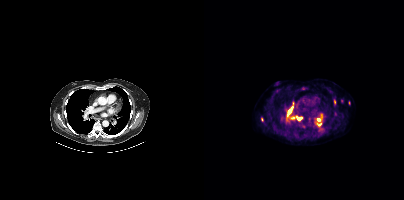
- Left: CT. Right: PSMA PET, same axial level, [18F]PSMA-1007 tracer
- PET matrix 200×200, 4.1 mm in-plane voxel size
Findings: Coordinates are pixels of the whole 404×200 image, on the PET (right) panel. (showing 10 of 11 foci) PSMA-avid tumor lesion bounding boxes (x0,y0,x1,y1): [287,101,294,116], [296,116,301,119], [290,116,294,119]. Small PSMA-avid foci (2 to 4 PET voxels across) near (center x, center y): (319, 124), (287, 119), (318, 119), (334, 100), (304, 126), (321, 116), (261, 119).